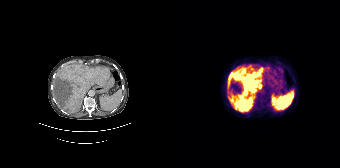
Paired axial CT (left) and PSMA PET (right), 68Ga-PSMA tracer. Slice 119 of 195. Coordinates are pixels of the whole 340×168 image, on the PET (right) panel. PSMA-avid tumor lesion bounding boxes (x0, y0)-(x1, y1): (228, 67)-(262, 112); (249, 66)-(253, 69).